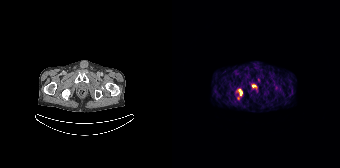
modality: PSMA PET/CT | tracer: 68Ga | view: axial
Coordinates are pixels of the whole 340×168 image, on the PET (right) panel. (showing 1 of 2 foci) PSMA-avid tumor lesion bounding box (x0,y0,x1,y1): [238,89,242,95].